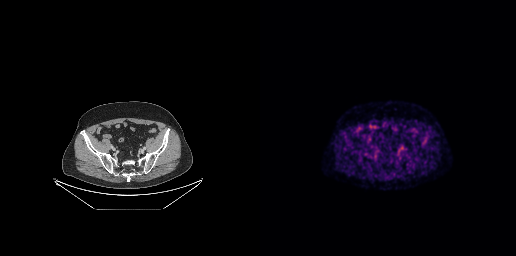
{"image_size":[516,256],"boxes_on":"pet_panel","coord_format":"x0,y0,x1,y1","psma_avid_lesions":false,"modality":"PSMA PET/CT","view":"axial","tracer":"18F"}